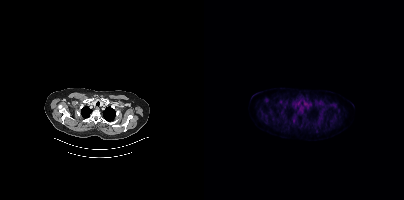
No tumor lesions annotated on this slice.